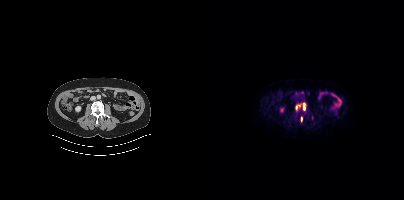
modality: PSMA PET/CT | tracer: 18F | view: axial
Coordinates are pixels of the whole 404×200 image, on the PET (right) panel. (showing 3 of 4 foci) PSMA-avid tumor lesion bounding boxes (x1, y1, x2, y2): x1=303 y1=103 x2=305 y2=110 / x1=301 y1=117 x2=302 y2=121. Small PSMA-avid focus (2 to 4 PET voxels across) near (center x, center y): (296, 107).